modality: PSMA PET/CT | tracer: 18F-PSMA | view: axial
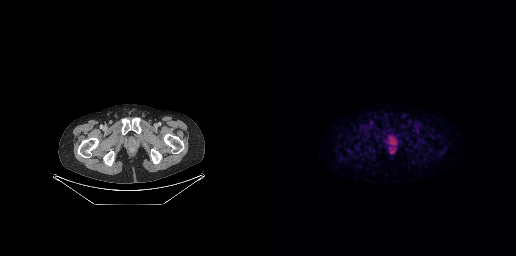
Negative for PSMA-avid disease on this slice.